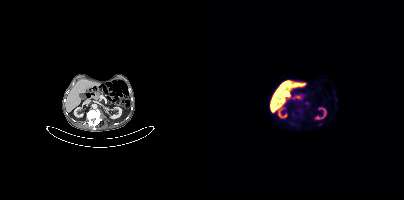
Only PSMA-avid lesion pieces thinner than 2 PET voxels on this slice (not listed).